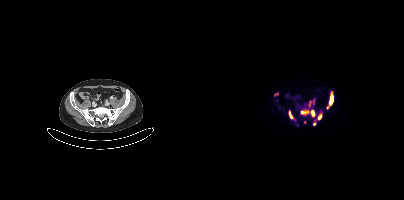
Two-panel axial: CT | PSMA PET, [18F]PSMA-1007 tracer. Slice position z = -18 mm. Coordinates are pixels of the whole 404×200 image, on the PET (right) panel. PSMA-avid tumor lesion bounding boxes (x1, y1, x2, y2): x1=300 y1=110 x2=308 y2=115 | x1=329 y1=92 x2=333 y2=104 | x1=289 y1=112 x2=295 y2=120 | x1=318 y1=114 x2=321 y2=119 | x1=311 y1=111 x2=315 y2=115 | x1=309 y1=101 x2=311 y2=105 | x1=274 y1=93 x2=278 y2=95. Small PSMA-avid foci (2 to 4 PET voxels across) near (center x, center y): (327, 107) | (314, 124) | (304, 122) | (313, 101).